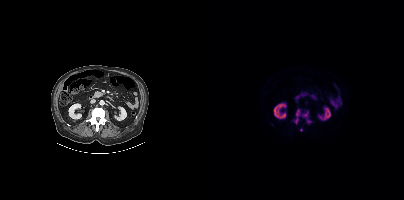
- Paired axial CT (left) and PSMA PET (right), 18F tracer
- acquired on Siemens Biograph mCT Flow 20
Findings: Coordinates are pixels of the whole 404×200 image, on the PET (right) panel. PSMA-avid tumor lesion bounding box (x0,y0,x1,y1): [293,109,311,124]. Small PSMA-avid focus (2 to 4 PET voxels across) near (center x, center y): (301, 129).